De-identified by setting a box covering the face to black before release. Left: CT. Right: PSMA PET, same axial level, 68Ga-PSMA tracer. Slice position z = -211 mm. PET matrix 256×256, 2.7 mm in-plane voxel size.
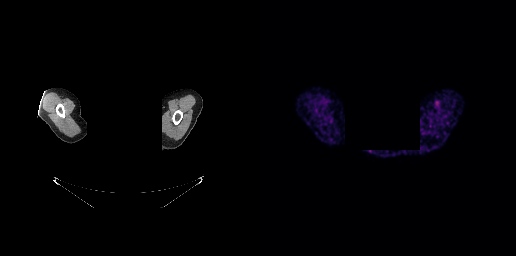
Negative for PSMA-avid disease on this slice.